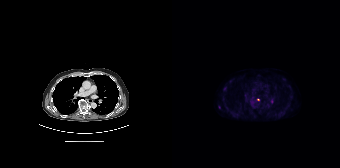
{"modality":"PSMA PET/CT","view":"axial","tracer":"18F","image_size":[340,168],"boxes_on":"pet_panel","coord_format":"x0,y0,x1,y1","lesion_bboxes":[],"small_foci_centers":[[225,88],[258,99],[271,100]]}